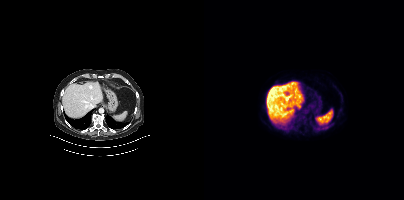
Negative for PSMA-avid disease on this slice.